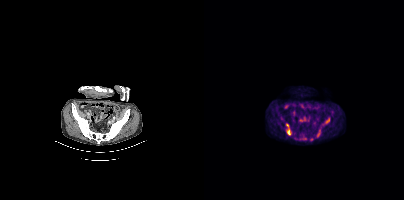
Two-panel axial: CT | PSMA PET, 18F tracer. Acquired on Siemens Biograph mCT Flow 20. Slice position z = -1372 mm.
Coordinates are pixels of the whole 404×200 image, on the PET (right) panel. PSMA-avid tumor lesion bounding boxes (partial; 1 more focus not listed):
| # | x0 | y0 | x1 | y1 |
|---|---|---|---|---|
| 1 | 294 | 135 | 307 | 140 |
| 2 | 286 | 124 | 291 | 134 |
| 3 | 324 | 117 | 329 | 124 |
| 4 | 317 | 129 | 320 | 137 |
Small PSMA-avid focus (2 to 4 PET voxels across) near (center x, center y): (311, 139).